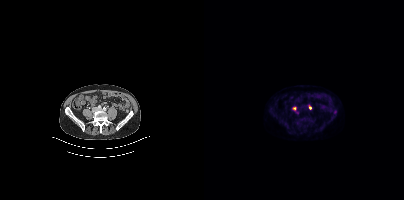
modality: PSMA PET/CT | tracer: 18F | view: axial
Coordinates are pixels of the whole 404×200 image, on the PET (right) panel. (showing 2 of 3 foci) Small PSMA-avid foci (2 to 4 PET voxels across) near (center x, center y): (310, 107); (294, 108).